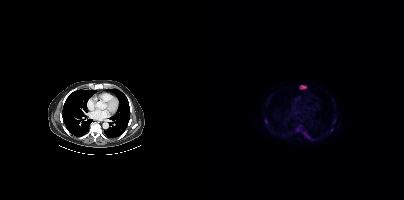
Coordinates are pixels of the whole 404×200 image, on the PET (right) panel. PSMA-avid tumor lesion bounding boxes (x0,y0,x1,y1): [300,85,306,89], [304,132,309,138]. Small PSMA-avid foci (2 to 4 PET voxels across) near (center x, center y): (266, 121), (297, 129). Left: CT. Right: PSMA PET, same axial level, [18F]PSMA-1007 tracer. Slice 369 of 508.